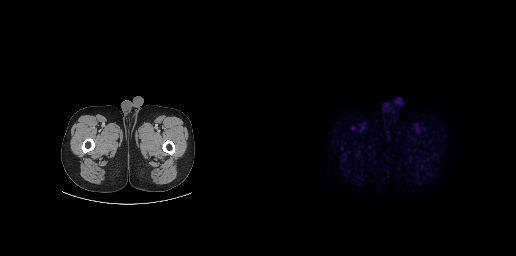
Negative for PSMA-avid disease on this slice.